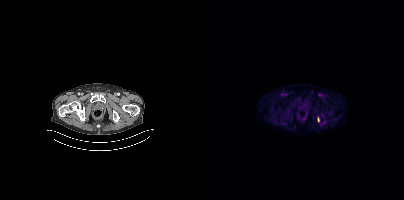
Only PSMA-avid lesion pieces thinner than 2 PET voxels on this slice (not listed).